Technique: Two-panel axial: CT | PSMA PET, [68Ga]Ga-PSMA-11 tracer. acquired on GE Discovery 690. slice 33 of 299. PET matrix 256×256, 2.7 mm in-plane voxel size.
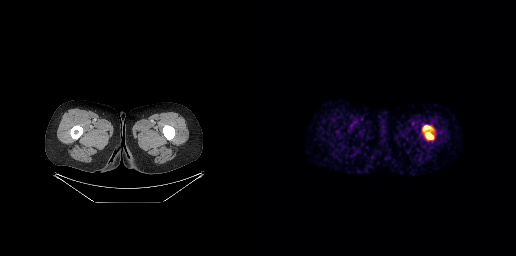
Findings: Coordinates are pixels of the whole 516×256 image, on the PET (right) panel. PSMA-avid tumor lesion bounding boxes (x0, y0)-(x1, y1): (425, 132)-(433, 139) / (423, 125)-(431, 131).